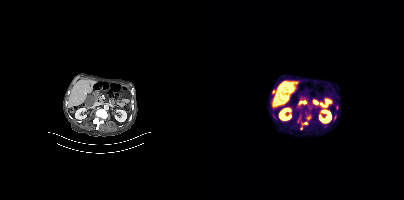
{"image_size":[404,200],"boxes_on":"pet_panel","coord_format":"x0,y0,x1,y1","partial":true,"lesion_bboxes":[[297,119,308,130],[334,115,336,119]],"small_foci_centers":[[273,91]],"modality":"PSMA PET/CT","view":"axial","tracer":"18F-PSMA"}